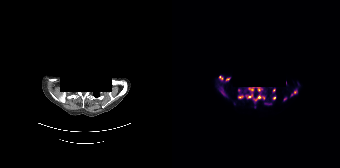
modality: PSMA PET/CT | tracer: 18F-PSMA | view: axial | deidentification: rectangular block over head set to black
Coordinates are pixels of the whole 340×168 image, on the PET (right) panel. (showing 12 of 13 foci) PSMA-avid tumor lesion bounding boxes (x0, y0)-(x1, y1): (219, 76)-(229, 82); (219, 87)-(225, 94); (254, 95)-(261, 100); (246, 94)-(252, 98); (238, 94)-(243, 98); (265, 103)-(270, 104). Small PSMA-avid foci (2 to 4 PET voxels across) near (center x, center y): (295, 91); (274, 98); (274, 90); (263, 97); (285, 99); (291, 94).